Two-panel axial: CT | PSMA PET, 18F-PSMA tracer. Acquired on Siemens Biograph mCT Flow 20.
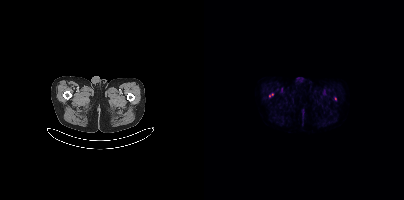
Coordinates are pixels of the whole 404×200 image, on the PET (right) panel. (showing 2 of 3 foci) Small PSMA-avid foci (2 to 4 PET voxels across) near (center x, center y): (272, 94) (335, 98).